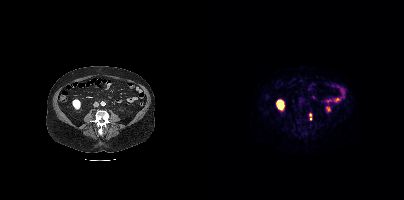
{"modality":"PSMA PET/CT","view":"axial","tracer":"68Ga-PSMA","image_size":[404,200],"boxes_on":"pet_panel","coord_format":"x0,y0,x1,y1","lesion_bboxes":[],"small_foci_centers":[[310,114],[310,118]]}